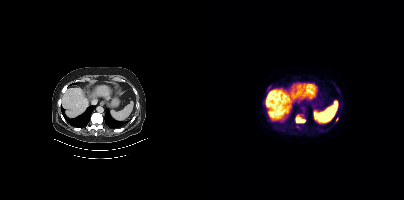
{"modality":"PSMA PET/CT","view":"axial","tracer":"18F","image_size":[404,200],"boxes_on":"pet_panel","coord_format":"x0,y0,x1,y1","partial":true,"lesion_bboxes":[[296,113,304,122],[337,88,340,92]],"small_foci_centers":[[337,119],[298,127]]}